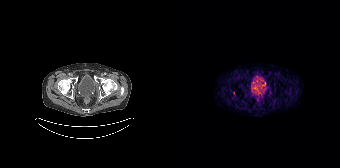
Findings: This slice has no annotated PSMA-avid lesion.
- Two-panel axial: CT | PSMA PET, 68Ga-PSMA tracer
- slice 29 of 165